Left: CT. Right: PSMA PET, same axial level, 18F-PSMA tracer. Acquired on Siemens Biograph mCT Flow 20. Slice 392 of 403. Head region blanked for anonymization (face removed).
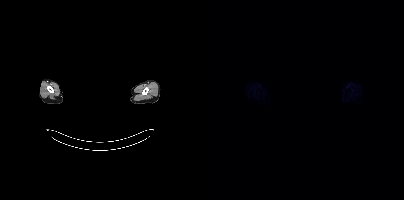
No PSMA-avid tumor lesions on this slice.